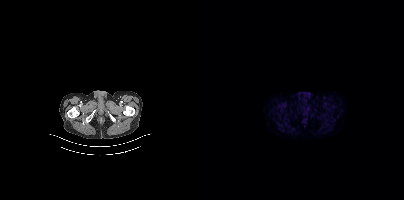
No tumor lesions annotated on this slice.